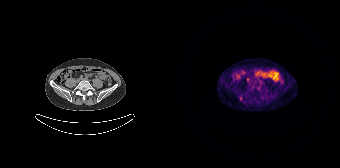
{"modality":"PSMA PET/CT","view":"axial","tracer":"68Ga","image_size":[340,168],"boxes_on":"pet_panel","coord_format":"x0,y0,x1,y1","partial":true,"lesion_bboxes":[]}